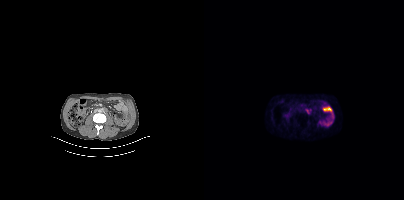
Findings: Coordinates are pixels of the whole 404×200 image, on the PET (right) panel. PSMA-avid tumor lesion bounding box (x0, y0)-(x1, y1): (305, 109)-(311, 113).
- Left: CT. Right: PSMA PET, same axial level, 18F tracer
- acquired on Siemens Biograph mCT Flow 20